modality: PSMA PET/CT | tracer: 68Ga | view: axial
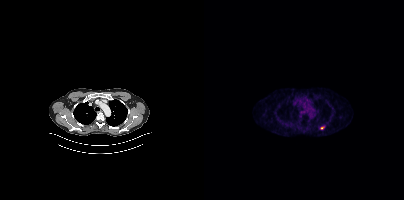
Coordinates are pixels of the whole 404×200 image, on the PET (right) panel. Small PSMA-avid focus (2 to 4 PET voxels across) near (center x, center y): (322, 128).